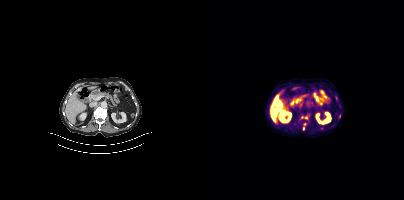
modality: PSMA PET/CT | tracer: 18F | view: axial
Coordinates are pixels of the whole 404×200 image, on the PET (right) panel. (showing 3 of 4 foci) Small PSMA-avid foci (2 to 4 PET voxels across) near (center x, center y): (303, 128); (306, 117); (304, 123).